Technique: Two-panel axial: CT | PSMA PET, [18F]PSMA-1007 tracer. acquired on Siemens Biograph mCT Flow 20. slice 381 of 425. PET matrix 200×200, 4.1 mm in-plane voxel size.
Note: Any black rectangle over the head is a privacy mask, not anatomy.
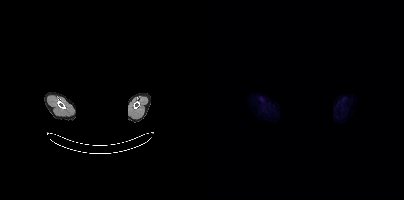
Findings: No tumor lesions annotated on this slice.